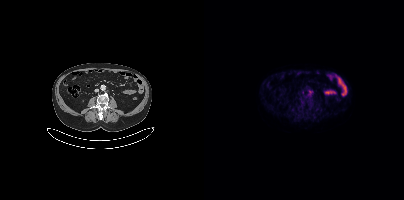
Findings: No tumor lesions annotated on this slice.
Technique: Two-panel axial: CT | PSMA PET, [18F]PSMA-1007 tracer. slice 161 of 419.